- Two-panel axial: CT | PSMA PET, [18F]PSMA-1007 tracer
- acquired on Siemens Biograph mCT Flow 20
- PET matrix 200×200, 4.1 mm in-plane voxel size
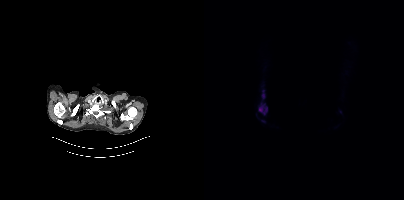
Findings: Coordinates are pixels of the whole 404×200 image, on the PET (right) panel. PSMA-avid tumor lesion bounding boxes (x1, y1, x2, y2): x1=259 y1=103 x2=267 y2=114 / x1=262 y1=94 x2=264 y2=98.